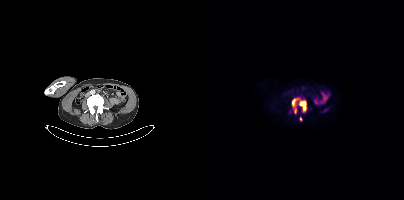
{"modality":"PSMA PET/CT","view":"axial","tracer":"18F","image_size":[404,200],"boxes_on":"pet_panel","coord_format":"x0,y0,x1,y1","lesion_bboxes":[[292,99,306,114]],"small_foci_centers":[[300,118]]}